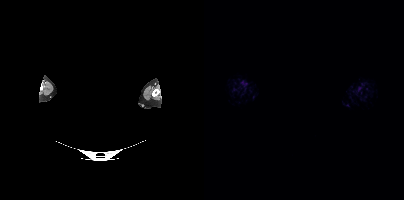
This slice has no annotated PSMA-avid lesion.
The face region was removed for patient privacy by blanking a rectangle over the head.